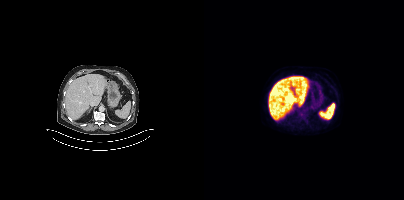
Two-panel axial: CT | PSMA PET, 18F-PSMA tracer. PET matrix 200×200, 4.1 mm in-plane voxel size. This slice has no annotated PSMA-avid lesion.